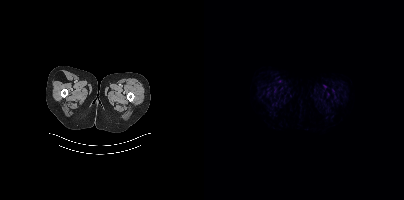
modality: PSMA PET/CT | tracer: 18F | view: axial | PET matrix: 200×200
Negative for PSMA-avid disease on this slice.